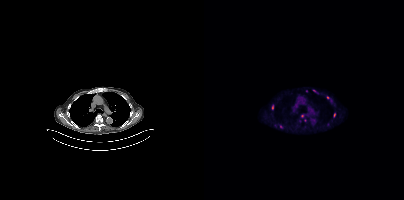
Technique: Two-panel axial: CT | PSMA PET, 18F tracer. acquired on Siemens Biograph mCT Flow 20. PET matrix 200×200, 4.1 mm in-plane voxel size.
Findings: Coordinates are pixels of the whole 404×200 image, on the PET (right) panel. (showing 6 of 9 foci) PSMA-avid tumor lesion bounding box (x0,y0,x1,y1): [272,105,273,109]. Small PSMA-avid foci (2 to 4 PET voxels across) near (center x, center y): (334, 114), (328, 97), (302, 115), (281, 126), (314, 90).